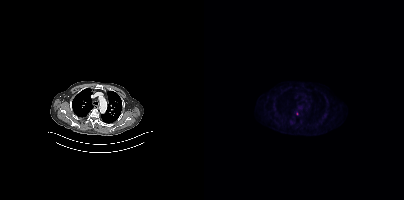
Coordinates are pixels of the whole 404×200 image, on the PET (right) panel. Small PSMA-avid focus (2 to 4 PET voxels across) near (center x, center y): (297, 113). Left: CT. Right: PSMA PET, same axial level, 18F tracer. PET matrix 200×200, 4.1 mm in-plane voxel size.